Left: CT. Right: PSMA PET, same axial level, [18F]PSMA-1007 tracer. Slice position z = -330 mm.
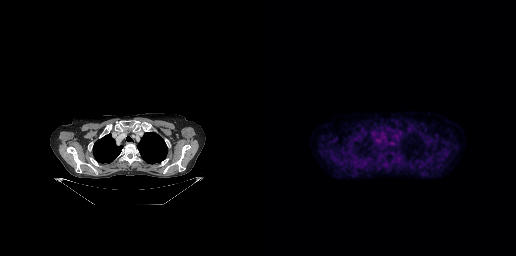
No PSMA-avid tumor lesions on this slice.